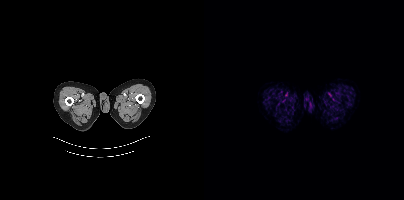
No PSMA-avid tumor lesions on this slice.